Left: CT. Right: PSMA PET, same axial level, 18F-PSMA tracer. Slice 105 of 415. PET matrix 200×200, 4.1 mm in-plane voxel size.
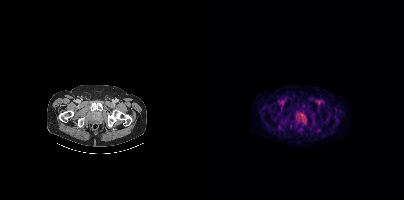
Coordinates are pixels of the whole 404×200 image, on the PET (right) panel. PSMA-avid tumor lesion bounding boxes:
| # | x0 | y0 | x1 | y1 |
|---|---|---|---|---|
| 1 | 300 | 113 | 306 | 120 |